modality: PSMA PET/CT | tracer: 18F-PSMA | view: axial
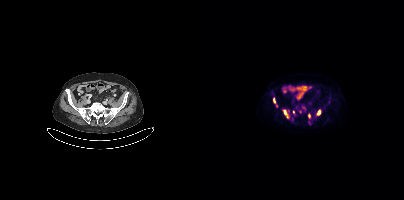
Coordinates are pixels of the whole 404×200 image, on the PET (right) panel. PSMA-avid tumor lesion bounding boxes (x1, y1, x2, y2): x1=300 y1=105 x2=306 y2=112 / x1=283 y1=110 x2=288 y2=118 / x1=317 y1=110 x2=320 y2=114 / x1=273 y1=98 x2=275 y2=103. Small PSMA-avid foci (2 to 4 PET voxels across) near (center x, center y): (309, 115) / (293, 112) / (276, 105) / (309, 123) / (296, 106).